Two-panel axial: CT | PSMA PET, 68Ga-PSMA tracer. PET matrix 256×256, 2.7 mm in-plane voxel size.
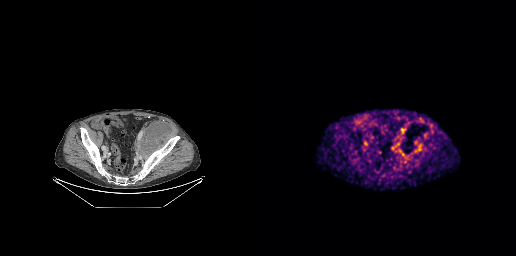
Coordinates are pixels of the whole 516×256 image, on the PET (right) panel. PSMA-avid tumor lesion bounding boxes:
| # | x0 | y0 | x1 | y1 |
|---|---|---|---|---|
| 1 | 411 | 149 | 416 | 153 |